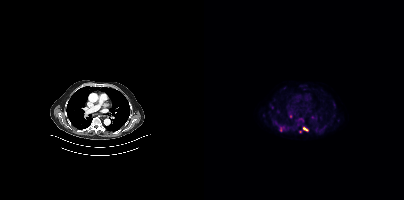
- Left: CT. Right: PSMA PET, same axial level, 18F-PSMA tracer
- PET matrix 200×200, 4.1 mm in-plane voxel size
Findings: Coordinates are pixels of the whole 404×200 image, on the PET (right) panel. (showing 2 of 3 foci) PSMA-avid tumor lesion bounding box (x0, y0)-(x1, y1): (303, 127)-(307, 130). Small PSMA-avid focus (2 to 4 PET voxels across) near (center x, center y): (280, 129).